Left: CT. Right: PSMA PET, same axial level, [18F]PSMA-1007 tracer. Slice position z = -910 mm.
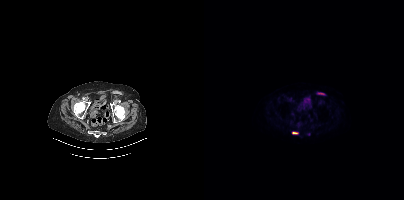
Coordinates are pixels of the whole 404×200 image, on the PET (right) panel. PSMA-avid tumor lesion bounding boxes:
| # | x0 | y0 | x1 | y1 |
|---|---|---|---|---|
| 1 | 292 | 131 | 298 | 134 |
Small PSMA-avid focus (2 to 4 PET voxels across) near (center x, center y): (308, 134).